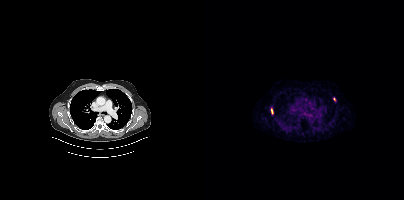
modality: PSMA PET/CT | tracer: 68Ga-PSMA | view: axial
Coordinates are pixels of the whole 404×200 image, on the PET (right) panel. PSMA-avid tumor lesion bounding box (x1, y1, x2, y2): x1=271 y1=108 x2=273 y2=114. Small PSMA-avid focus (2 to 4 PET voxels across) near (center x, center y): (334, 98).